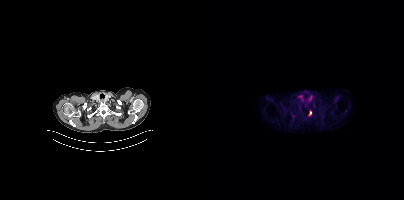
Technique: Left: CT. Right: PSMA PET, same axial level, 18F tracer.
Findings: Coordinates are pixels of the whole 404×200 image, on the PET (right) panel. PSMA-avid tumor lesion bounding box (x0, y0)-(x1, y1): (308, 110)-(311, 115).